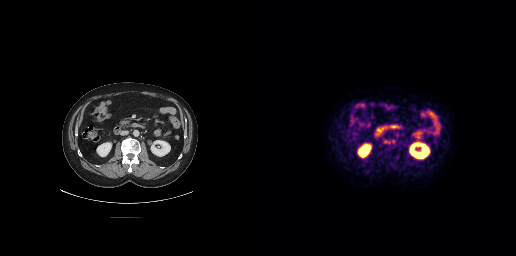
Technique: Left: CT. Right: PSMA PET, same axial level, 18F-PSMA tracer. PET matrix 256×256, 2.7 mm in-plane voxel size.
Findings: Coordinates are pixels of the whole 516×256 image, on the PET (right) panel. (showing 1 of 3 foci) Small PSMA-avid focus (2 to 4 PET voxels across) near (center x, center y): (385, 141).